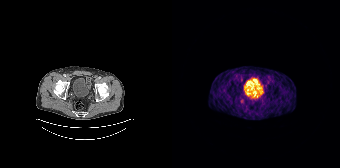
{"modality":"PSMA PET/CT","view":"axial","tracer":"68Ga-PSMA","image_size":[340,168],"boxes_on":"pet_panel","coord_format":"x0,y0,x1,y1","psma_avid_lesions":false}